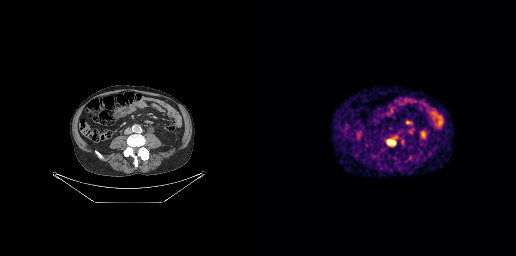
{"modality":"PSMA PET/CT","view":"axial","tracer":"68Ga-PSMA","image_size":[516,256],"boxes_on":"pet_panel","coord_format":"x0,y0,x1,y1","lesion_bboxes":[[387,135,397,146]],"small_foci_centers":[[402,141]]}